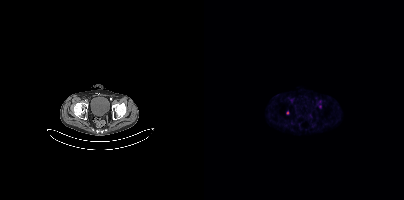
Coordinates are pixels of the whole 404×200 image, on the PET (right) panel. (showing 1 of 2 foci) Small PSMA-avid focus (2 to 4 PET voxels across) near (center x, center y): (287, 112).